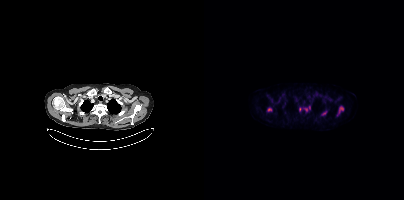
Coordinates are pixels of the whole 404×200 image, on the PET (right) panel. PSMA-avid tumor lesion bounding boxes (partial; 1 more focus not listed):
| # | x0 | y0 | x1 | y1 |
|---|---|---|---|---|
| 1 | 337 | 106 | 343 | 115 |
Small PSMA-avid foci (2 to 4 PET voxels across) near (center x, center y): (269, 109); (323, 114); (306, 109); (299, 109).
Left: CT. Right: PSMA PET, same axial level, 18F tracer. Slice position z = -448 mm.